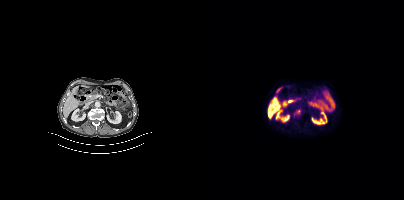
Two-panel axial: CT | PSMA PET, 18F-PSMA tracer. Acquired on Siemens Biograph mCT Flow 20. Slice position z = -690 mm. PET matrix 200×200, 4.1 mm in-plane voxel size. Coordinates are pixels of the whole 404×200 image, on the PET (right) panel. PSMA-avid tumor lesion bounding box (x0, y0)-(x1, y1): (294, 110)-(300, 114).